Technique: Paired axial CT (left) and PSMA PET (right), 18F tracer. slice 351 of 393.
Note: Privacy masking over the head, with the pixels inside a rectangle set to black.
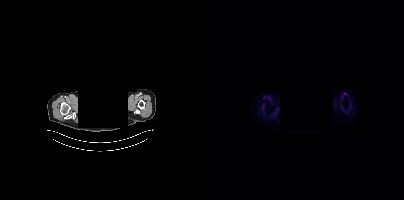
Findings: No PSMA-avid tumor lesions on this slice.